- Paired axial CT (left) and PSMA PET (right), 18F-PSMA tracer
- acquired on GE Discovery 690
- slice 90 of 263
- PET matrix 256×256, 2.7 mm in-plane voxel size
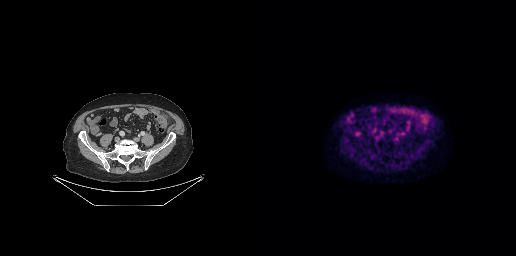
Findings: Negative for PSMA-avid disease on this slice.